Left: CT. Right: PSMA PET, same axial level, [18F]PSMA-1007 tracer. Acquired on Siemens Biograph mCT Flow 20.
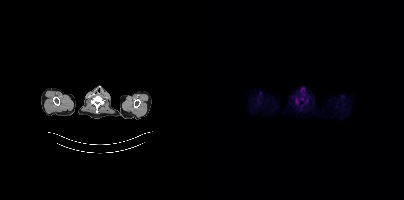
Negative for PSMA-avid disease on this slice.